Left: CT. Right: PSMA PET, same axial level, 18F tracer. Acquired on Siemens Biograph mCT Flow 20. PET matrix 200×200, 4.1 mm in-plane voxel size.
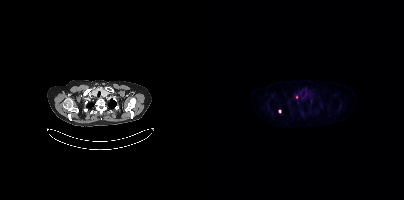
Coordinates are pixels of the whole 404×200 image, on the PET (right) panel. Small PSMA-avid foci (2 to 4 PET voxels across) near (center x, center y): (296, 97) / (279, 111).